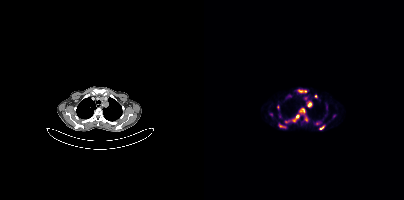
Findings: Coordinates are pixels of the whole 404×200 image, on the PET (right) panel. (showing 9 of 14 foci) PSMA-avid tumor lesion bounding boxes (x1, y1, x2, y2): x1=299 y1=90 x2=306 y2=92 / x1=307 y1=101 x2=311 y2=106 / x1=293 y1=115 x2=299 y2=121 / x1=320 y1=126 x2=324 y2=129 / x1=302 y1=108 x2=304 y2=112 / x1=277 y1=105 x2=279 y2=109. Small PSMA-avid foci (2 to 4 PET voxels across) near (center x, center y): (316, 96) / (280, 126) / (271, 114).
Technique: Paired axial CT (left) and PSMA PET (right), 68Ga tracer.